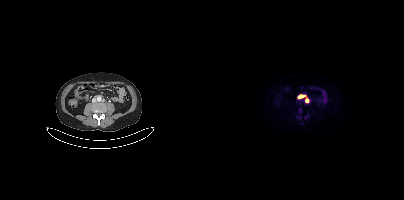
Coordinates are pixels of the whole 404×200 image, on the PET (right) panel. (showing 3 of 4 foci) PSMA-avid tumor lesion bounding box (x0,y0,x1,y1): [298,95,306,98]. Small PSMA-avid foci (2 to 4 PET voxels across) near (center x, center y): (307, 100), (296, 117).